modality: PSMA PET/CT | tracer: 18F | view: axial
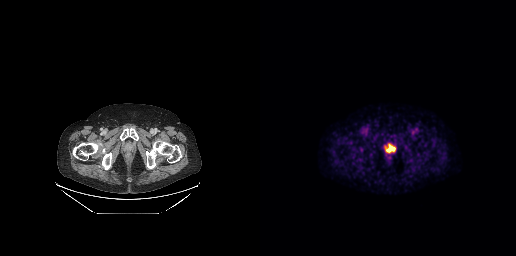
Coordinates are pixels of the whole 516×256 image, on the PET (right) panel. PSMA-avid tumor lesion bounding box (x0, y0)-(x1, y1): (386, 144)-(395, 152).